Technique: Left: CT. Right: PSMA PET, same axial level, 18F-PSMA tracer.
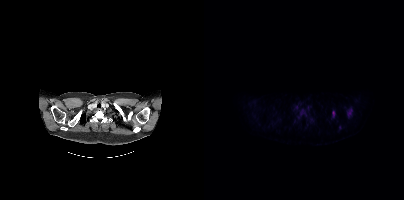
Findings: Coordinates are pixels of the whole 404×200 image, on the PET (right) panel. (showing 2 of 3 foci) PSMA-avid tumor lesion bounding box (x0,y0,x1,y1): [347,111,350,115]. Small PSMA-avid focus (2 to 4 PET voxels across) near (center x, center y): (339, 127).